Two-panel axial: CT | PSMA PET, 18F tracer. Slice 153 of 423. PET matrix 200×200, 4.1 mm in-plane voxel size.
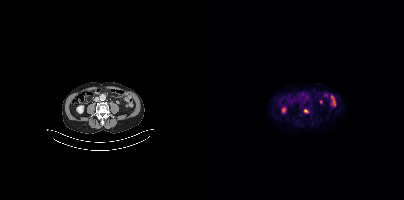
Coordinates are pixels of the whole 404×200 image, on the PET (right) panel. PSMA-avid tumor lesion bounding box (x0, y0)-(x1, y1): (304, 109)-(308, 112).